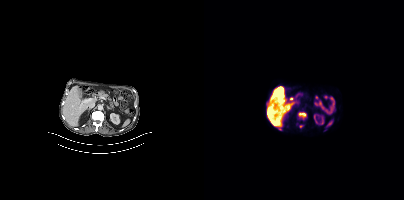
modality: PSMA PET/CT | tracer: 18F-PSMA | view: axial
Coordinates are pixels of the whole 404×200 image, on the PET (right) panel. PSMA-avid tumor lesion bounding box (x0, y0)-(x1, y1): (299, 112)-(306, 117). Small PSMA-avid foci (2 to 4 PET voxels across) near (center x, center y): (278, 128); (300, 126).